- Left: CT. Right: PSMA PET, same axial level, 18F-PSMA tracer
- slice 10 of 466
- PET matrix 200×200, 4.1 mm in-plane voxel size
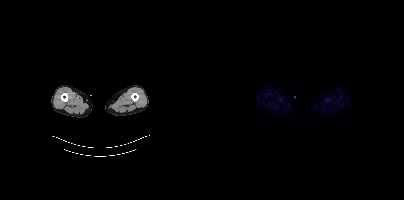
Findings: No tumor lesions annotated on this slice.